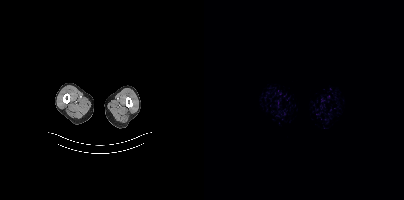
No tumor lesions annotated on this slice. Paired axial CT (left) and PSMA PET (right), 18F tracer. Slice position z = -1080 mm. PET matrix 200×200, 4.1 mm in-plane voxel size.